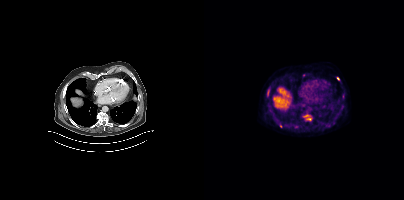
Paired axial CT (left) and PSMA PET (right), 18F tracer. Slice position z = -1086 mm.
Coordinates are pixels of the whole 404×200 image, on the PET (right) panel. PSMA-avid tumor lesion bounding boxes:
| # | x0 | y0 | x1 | y1 |
|---|---|---|---|---|
| 1 | 303 | 114 | 312 | 121 |
| 2 | 267 | 90 | 269 | 95 |
Small PSMA-avid foci (2 to 4 PET voxels across) near (center x, center y): (304, 75); (338, 78); (280, 126); (296, 125).